modality: PSMA PET/CT | tracer: 18F-PSMA | view: axial | PET matrix: 200×200
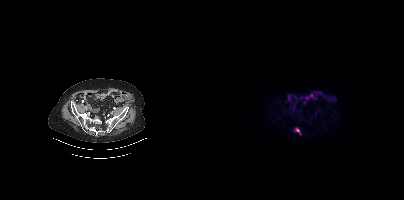
Coordinates are pixels of the whole 404×200 image, on the PET (right) panel. PSMA-avid tumor lesion bounding box (x0,y0,x1,y1): [294,127,301,134].